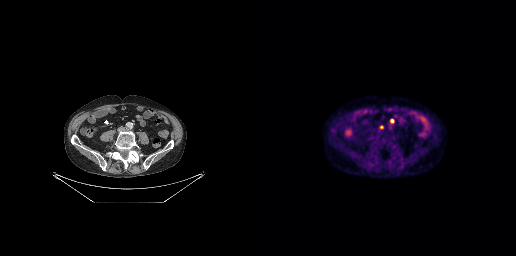
{"modality":"PSMA PET/CT","view":"axial","tracer":"18F","image_size":[516,256],"boxes_on":"pet_panel","coord_format":"x0,y0,x1,y1","lesion_bboxes":[[390,119,394,123]],"small_foci_centers":[[381,127]]}